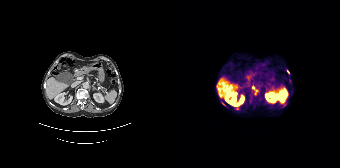
Coordinates are pixels of the whole 340×168 image, on the PET (right) panel. PSMA-avid tumor lesion bounding boxes (x1, y1, x2, y2): x1=254 y1=90 x2=258 y2=94 / x1=221 y1=102 x2=225 y2=106. Small PSMA-avid foci (2 to 4 PET voxels across) near (center x, center y): (253, 87) / (288, 71) / (237, 108). Two-panel axial: CT | PSMA PET, 68Ga-PSMA tracer. Slice position z = -1292 mm. PET matrix 168×168, 4.1 mm in-plane voxel size.